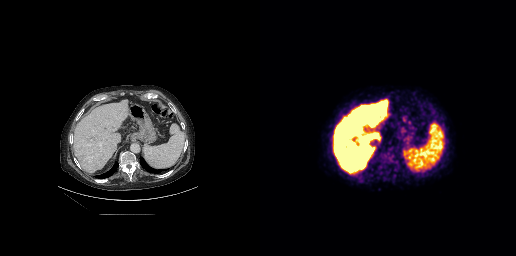
{"modality":"PSMA PET/CT","view":"axial","tracer":"18F-PSMA","image_size":[516,256],"boxes_on":"pet_panel","coord_format":"x0,y0,x1,y1","lesion_bboxes":[[380,152,395,167]]}